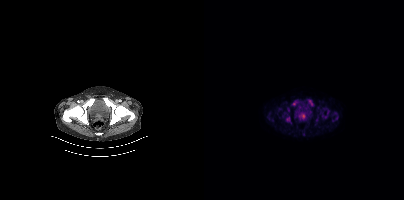
modality: PSMA PET/CT | tracer: 18F | view: axial
Coordinates are pixels of the whole 404×200 image, on the PET (right) panel. (showing 7 of 12 foci) PSMA-avid tumor lesion bounding boxes (x0,y0,x1,y1): [286,116,291,123], [299,113,305,118], [322,110,329,118], [308,100,312,105], [292,101,297,105]. Small PSMA-avid foci (2 to 4 PET voxels across) near (center x, center y): (288, 109), (332, 120).